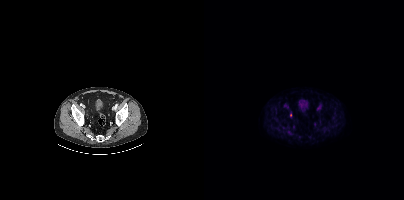
Technique: Paired axial CT (left) and PSMA PET (right), 18F-PSMA tracer. PET matrix 200×200, 4.1 mm in-plane voxel size.
Findings: Coordinates are pixels of the whole 404×200 image, on the PET (right) panel. Small PSMA-avid focus (2 to 4 PET voxels across) near (center x, center y): (290, 114).